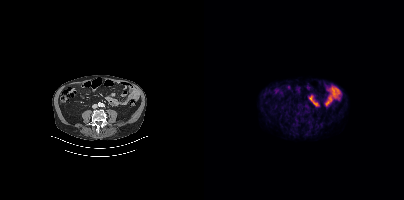
{"modality":"PSMA PET/CT","view":"axial","tracer":"[18F]PSMA-1007","image_size":[404,200],"boxes_on":"pet_panel","coord_format":"x0,y0,x1,y1","psma_avid_lesions":false}